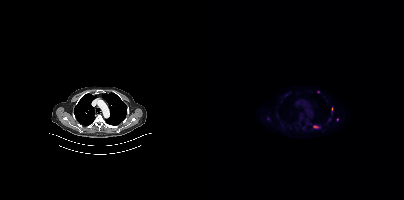
Coordinates are pixels of the whole 404×200 image, on the PET (right) panel. (showing 1 of 3 foci) PSMA-avid tumor lesion bounding box (x0,y0,x1,y1): [313,125,318,128].
modality: PSMA PET/CT | tracer: [18F]PSMA-1007 | view: axial | PET matrix: 200×200